- Paired axial CT (left) and PSMA PET (right), [18F]PSMA-1007 tracer
- acquired on Siemens Biograph mCT Flow 20
- slice 225 of 383
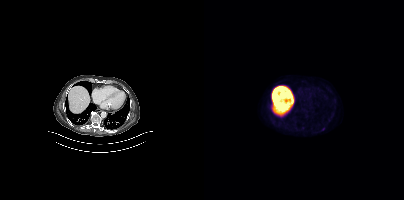
Findings: Coordinates are pixels of the whole 404×200 image, on the PET (right) panel. Small PSMA-avid focus (2 to 4 PET voxels across) near (center x, center y): (323, 129).